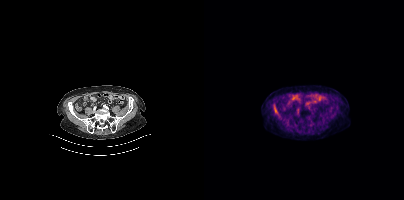
Coordinates are pixels of the whole 404×200 image, on the PET (right) panel. PSMA-avid tumor lesion bounding box (x0,y0,x1,y1): [274,108,277,113].
modality: PSMA PET/CT | tracer: 18F | view: axial